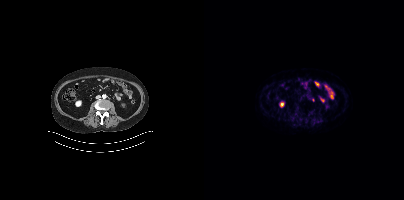
Paired axial CT (left) and PSMA PET (right), 18F tracer. Acquired on Siemens Biograph mCT Flow 20. Slice position z = -144 mm. Only PSMA-avid lesion pieces thinner than 2 PET voxels on this slice (not listed).